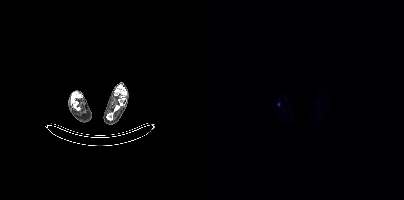
Only PSMA-avid lesion pieces thinner than 2 PET voxels on this slice (not listed). Left: CT. Right: PSMA PET, same axial level, 18F-PSMA tracer.